Two-panel axial: CT | PSMA PET, 18F-PSMA tracer.
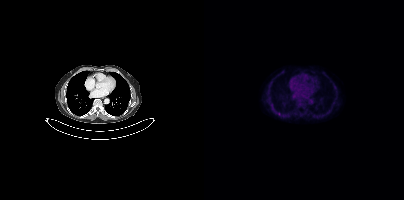
Only PSMA-avid lesion pieces thinner than 2 PET voxels on this slice (not listed).